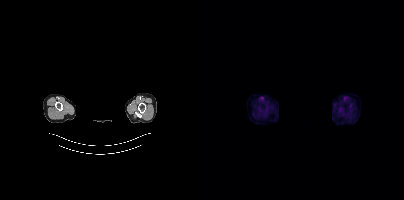
{"modality":"PSMA PET/CT","view":"axial","tracer":"18F-PSMA","image_size":[404,200],"boxes_on":"pet_panel","coord_format":"x0,y0,x1,y1","psma_avid_lesions":false,"redaction":"rectangular block over head set to black"}